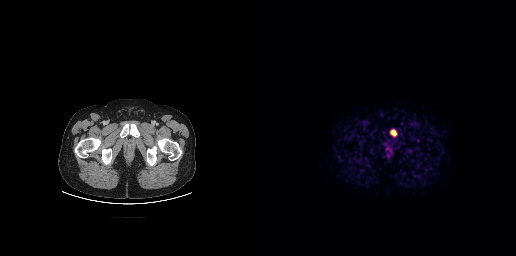
Technique: Two-panel axial: CT | PSMA PET, 18F tracer. slice position z = -752 mm. PET matrix 256×256, 2.7 mm in-plane voxel size.
Findings: Coordinates are pixels of the whole 516×256 image, on the PET (right) panel. PSMA-avid tumor lesion bounding box (x0, y0)-(x1, y1): (390, 129)-(396, 136).